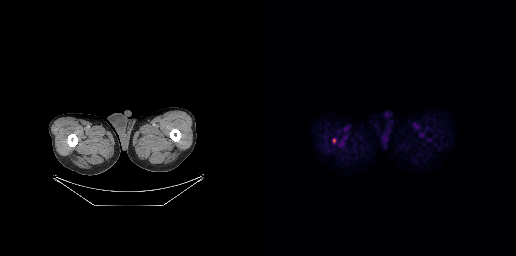
This slice has no annotated PSMA-avid lesion.